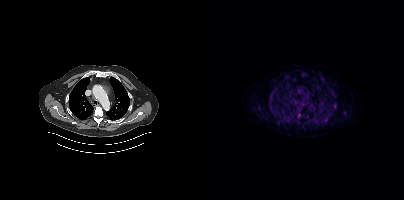
Paired axial CT (left) and PSMA PET (right), 18F-PSMA tracer. Acquired on Siemens Biograph mCT Flow 20. Slice position z = -310 mm. PET matrix 200×200, 4.1 mm in-plane voxel size.
Coordinates are pixels of the whole 404×200 image, on the PET (right) panel. PSMA-avid tumor lesion bounding boxes:
| # | x0 | y0 | x1 | y1 |
|---|---|---|---|---|
| 1 | 270 | 90 | 274 | 95 |
| 2 | 342 | 112 | 346 | 116 |
| 3 | 307 | 119 | 311 | 123 |
| 4 | 327 | 115 | 330 | 120 |
| 5 | 277 | 117 | 281 | 121 |
| 6 | 334 | 104 | 336 | 108 |
| 7 | 298 | 113 | 300 | 117 |
| 8 | 303 | 73 | 307 | 75 |
Small PSMA-avid foci (2 to 4 PET voxels across) near (center x, center y): (270, 105); (331, 89); (303, 126).